De-identified by setting a rectangular region to black. Left: CT. Right: PSMA PET, same axial level, [18F]PSMA-1007 tracer. Acquired on Siemens Biograph mCT Flow 20. Slice 408 of 466.
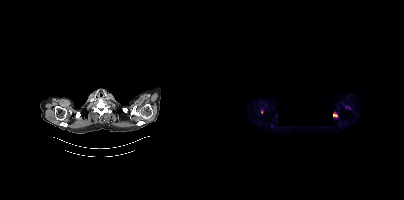
Coordinates are pixels of the whole 404×200 image, on the PET (right) panel. PSMA-avid tumor lesion bounding boxes (x0,y0,x1,y1): [261,109,263,114] [333,113,337,116].